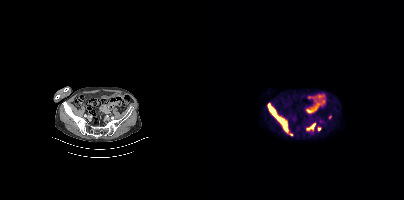
Coordinates are pixels of the whole 404×200 image, on the PET (right) panel. PSMA-avid tumor lesion bounding boxes (x0, y0)-(x1, y1): (267, 103)-(292, 135) / (306, 122)-(315, 130). Small PSMA-avid foci (2 to 4 PET voxels across) near (center x, center y): (318, 128) / (330, 117).